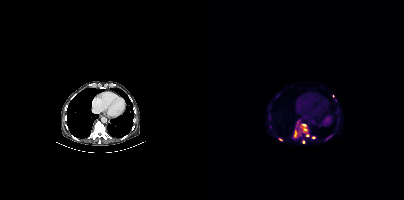
Coordinates are pixels of the whole 404×200 image, on the PET (right) panel. (showing 7 of 10 foci) PSMA-avid tumor lesion bounding box (x0,y0,x1,y1): [293,127,307,138]. Small PSMA-avid foci (2 to 4 PET voxels across) near (center x, center y): (297, 123) (307, 135) (303, 124) (313, 137) (303, 141) (280, 139).